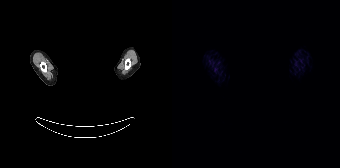
deidentification: face masked with black rectangle | modality: PSMA PET/CT | tracer: 68Ga-PSMA | view: axial
No tumor lesions annotated on this slice.